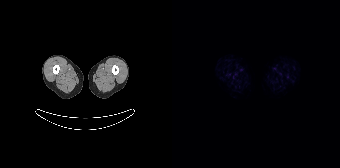
No PSMA-avid tumor lesions on this slice.